Technique: Two-panel axial: CT | PSMA PET, 18F-PSMA tracer.
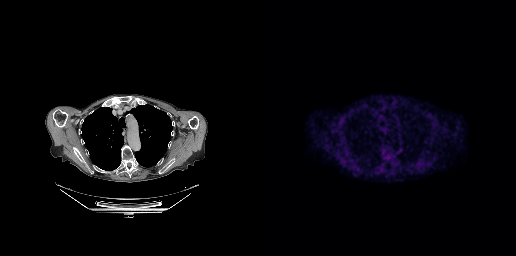
Findings: No tumor lesions annotated on this slice.